Technique: Two-panel axial: CT | PSMA PET, 18F tracer.
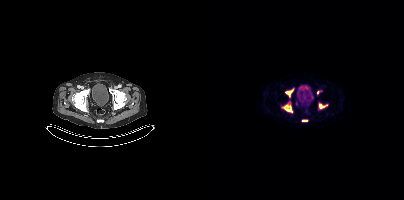
Findings: Coordinates are pixels of the whole 404×200 image, on the PET (right) panel. (showing 6 of 7 foci) PSMA-avid tumor lesion bounding boxes (x1, y1, x2, y2): x1=282 y1=104 x2=292 y2=112; x1=285 y1=88 x2=294 y2=96; x1=319 y1=104 x2=324 y2=108; x1=302 y1=120 x2=307 y2=121. Small PSMA-avid foci (2 to 4 PET voxels across) near (center x, center y): (317, 92); (296, 103).